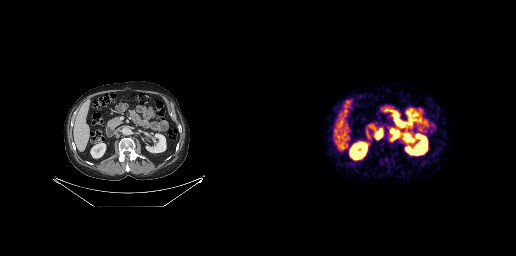
Coordinates are pixels of the whole 516×256 image, on the PET (right) panel. PSMA-avid tumor lesion bounding boxes (x1, y1, x2, y2): x1=389 y1=128 x2=399 y2=141; x1=376 y1=132 x2=381 y2=138. Small PSMA-avid focus (2 to 4 PET voxels across) near (center x, center y): (381, 129). Paired axial CT (left) and PSMA PET (right), [68Ga]Ga-PSMA-11 tracer. Acquired on GE Discovery 690. Slice position z = -586 mm.